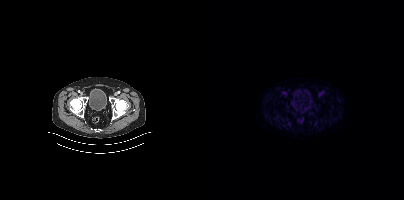
This slice has no annotated PSMA-avid lesion.